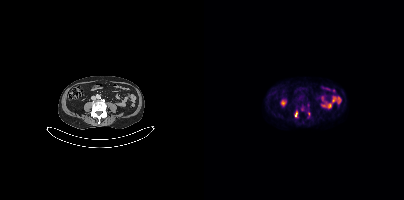
Findings: Coordinates are pixels of the whole 404×200 image, on the PET (right) panel. PSMA-avid tumor lesion bounding box (x1, y1, x2, y2): x1=295 y1=111 x2=297 y2=117. Small PSMA-avid focus (2 to 4 PET voxels across) near (center x, center y): (308, 113).
Technique: Paired axial CT (left) and PSMA PET (right), 18F tracer. acquired on Siemens Biograph mCT Flow 20. PET matrix 200×200, 4.1 mm in-plane voxel size.